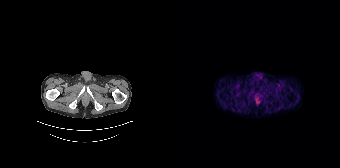
Negative for PSMA-avid disease on this slice.